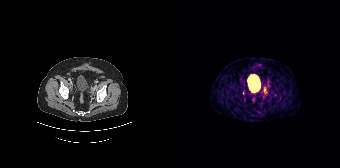
Coordinates are pixels of the whole 340×168 image, on the PET (right) panel. (showing 2 of 3 foci) PSMA-avid tumor lesion bounding box (x1, y1, x2, y2): x1=264 y1=87 x2=266 y2=93. Small PSMA-avid focus (2 to 4 PET voxels across) near (center x, center y): (267, 82).